modality: PSMA PET/CT | tracer: 18F | view: axial
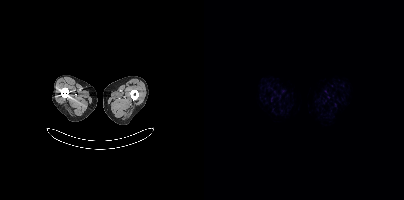
No PSMA-avid tumor lesions on this slice.